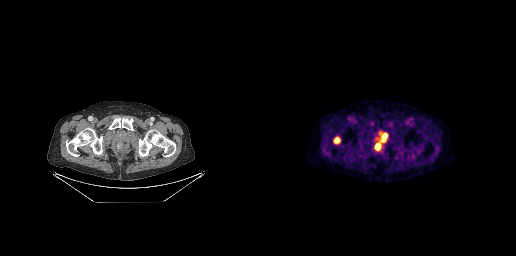
Left: CT. Right: PSMA PET, same axial level, 18F tracer. Acquired on GE Discovery 690.
Coordinates are pixels of the whole 516×256 image, on the PET (right) panel. PSMA-avid tumor lesion bounding boxes:
| # | x0 | y0 | x1 | y1 |
|---|---|---|---|---|
| 1 | 334 | 137 | 340 | 143 |
| 2 | 375 | 143 | 379 | 148 |
Small PSMA-avid foci (2 to 4 PET voxels across) near (center x, center y): (384, 135); (383, 141).